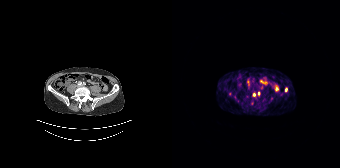
Coordinates are pixels of the whole 340×168 image, on the PET (right) panel. (showing 4 of 5 foci) Small PSMA-avid foci (2 to 4 PET voxels across) near (center x, center y): (286, 89), (254, 94), (230, 93), (258, 93).